modality: PSMA PET/CT | tracer: 18F-PSMA | view: axial
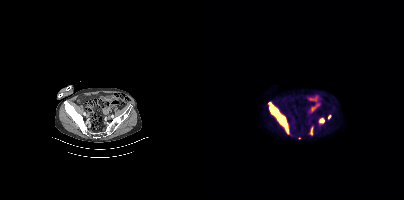
Coordinates are pixels of the whole 404×200 image, on the PET (right) panel. (showing 4 of 5 foci) PSMA-avid tumor lesion bounding boxes (x1, y1, x2, y2): x1=268 y1=102 x2=289 y2=134 | x1=319 y1=118 x2=324 y2=123 | x1=310 y1=127 x2=312 y2=135 | x1=328 y1=114 x2=331 y2=119.